modality: PSMA PET/CT | tracer: 68Ga | view: axial
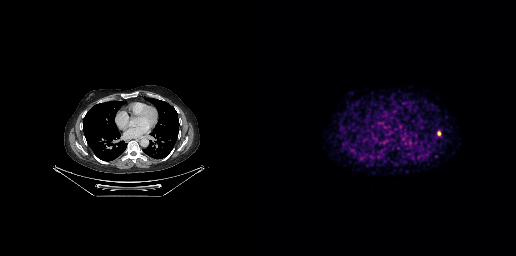
Coordinates are pixels of the whole 516×256 image, on the PET (right) panel. PSMA-avid tumor lesion bounding box (x0,y0,x1,y1): [437,131,440,135].